Technique: Left: CT. Right: PSMA PET, same axial level, [18F]PSMA-1007 tracer. acquired on Siemens Biograph mCT Flow 20. slice position z = -470 mm.
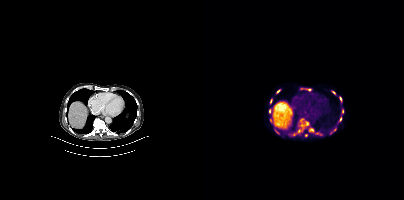
Findings: Coordinates are pixels of the whole 404×200 image, on the PET (right) panel. (showing 15 of 17 foci) PSMA-avid tumor lesion bounding boxes (x1, y1, x2, y2): x1=298 y1=121 x2=309 y2=133 | x1=309 y1=128 x2=314 y2=132 | x1=339 y1=96 x2=342 y2=102 | x1=331 y1=90 x2=335 y2=94 | x1=276 y1=89 x2=280 y2=93 | x1=339 y1=116 x2=342 y2=121 | x1=342 y1=109 x2=343 y2=113 | x1=306 y1=89 x2=311 y2=90 | x1=275 y1=129 x2=277 y2=133 | x1=292 y1=133 x2=296 y2=135 | x1=271 y1=122 x2=275 y2=126. Small PSMA-avid foci (2 to 4 PET voxels across) near (center x, center y): (269, 110) | (306, 135) | (270, 101) | (335, 129).